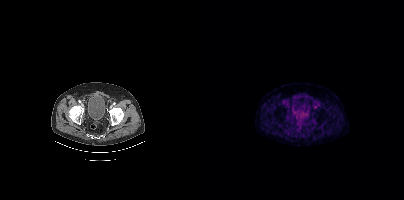
{"modality":"PSMA PET/CT","view":"axial","tracer":"[18F]PSMA-1007","image_size":[404,200],"boxes_on":"pet_panel","coord_format":"x0,y0,x1,y1","psma_avid_lesions":false}